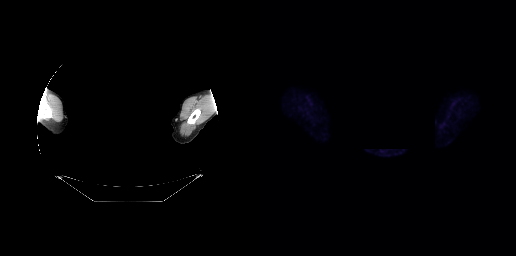
Negative for PSMA-avid disease on this slice. Two-panel axial: CT | PSMA PET, 18F-PSMA tracer. Face de-identified by blanking a block of the head.